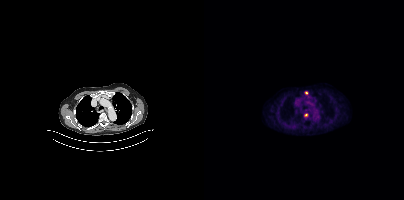
{"modality":"PSMA PET/CT","view":"axial","tracer":"[18F]PSMA-1007","image_size":[404,200],"boxes_on":"pet_panel","coord_format":"x0,y0,x1,y1","lesion_bboxes":[],"small_foci_centers":[[306,92],[305,115]]}